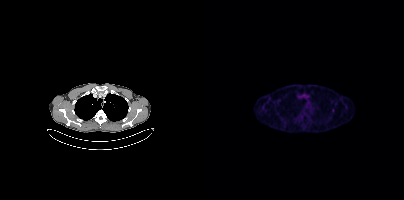
Findings: Coordinates are pixels of the whole 404×200 image, on the PET (right) panel. Small PSMA-avid focus (2 to 4 PET voxels across) near (center x, center y): (333, 110).
- Paired axial CT (left) and PSMA PET (right), 18F-PSMA tracer
- acquired on Siemens Biograph mCT Flow 20
- PET matrix 200×200, 4.1 mm in-plane voxel size